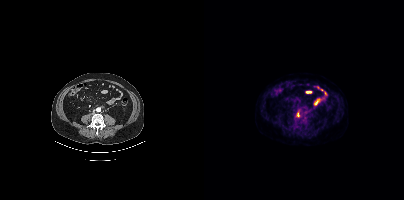
Coordinates are pixels of the whole 404×200 image, on the PET (right) panel. PSMA-avid tumor lesion bounding boxes:
| # | x0 | y0 | x1 | y1 |
|---|---|---|---|---|
| 1 | 296 | 112 | 299 | 116 |
Two-panel axial: CT | PSMA PET, 18F-PSMA tracer. PET matrix 200×200, 4.1 mm in-plane voxel size.